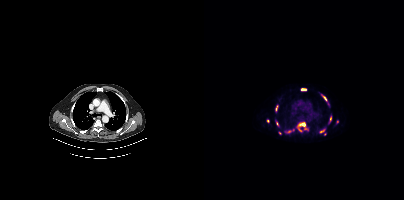
modality: PSMA PET/CT | tracer: 18F | view: axial | PET matrix: 200×200
Coordinates are pixels of the whole 404×200 image, on the PET (right) panel. (showing 8 of 13 foci) PSMA-avid tumor lesion bounding boxes (x0, y0)-(x1, y1): (299, 122)-(307, 129) / (301, 89)-(306, 90) / (323, 96)-(326, 100) / (320, 129)-(324, 132) / (275, 106)-(277, 112). Small PSMA-avid foci (2 to 4 PET voxels across) near (center x, center y): (300, 130) / (267, 121) / (330, 118).